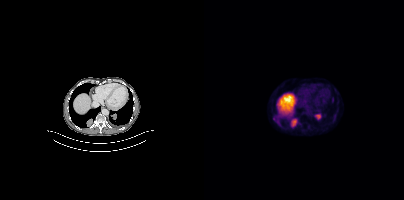
Paired axial CT (left) and PSMA PET (right), [18F]PSMA-1007 tracer. Slice position z = 298 mm. PET matrix 200×200, 4.1 mm in-plane voxel size. Coordinates are pixels of the whole 404×200 image, on the PET (right) panel. PSMA-avid tumor lesion bounding boxes (x0,y0,x1,y1): [291,119,297,126] [315,114,320,119] [273,117,276,121] [332,97,333,102]. Small PSMA-avid focus (2 to 4 PET voxels across) near (center x, center y): (308, 126).